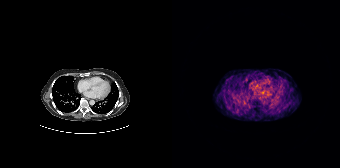
No tumor lesions annotated on this slice. Paired axial CT (left) and PSMA PET (right), 68Ga tracer. Slice position z = -330 mm. PET matrix 168×168, 4.1 mm in-plane voxel size.